Paired axial CT (left) and PSMA PET (right), 18F-PSMA tracer. Acquired on Siemens Biograph mCT Flow 20. Slice 139 of 433.
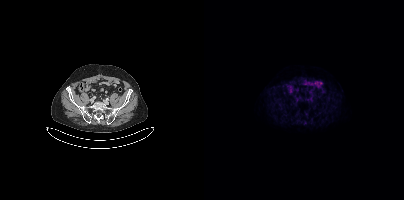
Negative for PSMA-avid disease on this slice.